Two-panel axial: CT | PSMA PET, 18F tracer.
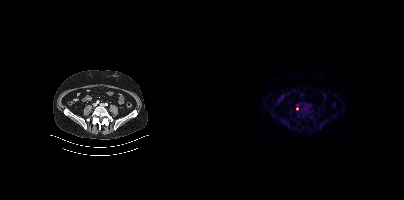
Coordinates are pixels of the whole 404×200 image, on the PET (right) panel. PSMA-avid tumor lesion bounding boxes:
| # | x0 | y0 | x1 | y1 |
|---|---|---|---|---|
| 1 | 296 | 104 | 298 | 109 |